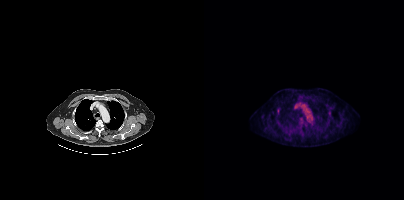
{"modality":"PSMA PET/CT","view":"axial","tracer":"18F","image_size":[404,200],"boxes_on":"pet_panel","coord_format":"x0,y0,x1,y1","lesion_bboxes":[],"small_foci_centers":[[278,111]]}